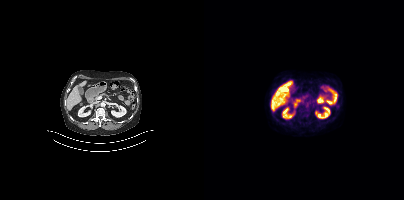
{"modality":"PSMA PET/CT","view":"axial","tracer":"[18F]PSMA-1007","image_size":[404,200],"boxes_on":"pet_panel","coord_format":"x0,y0,x1,y1","psma_avid_lesions":false}